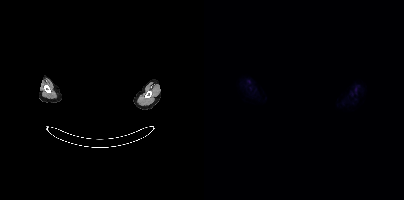
De-identified by setting a box covering the face to black before release. Paired axial CT (left) and PSMA PET (right), [18F]PSMA-1007 tracer. Acquired on Siemens Biograph mCT Flow 20. PET matrix 200×200, 4.1 mm in-plane voxel size. No tumor lesions annotated on this slice.